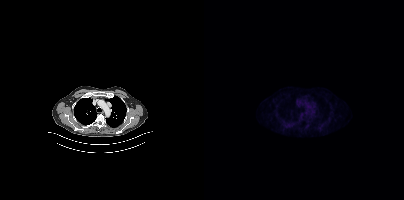
Technique: Paired axial CT (left) and PSMA PET (right), 18F-PSMA tracer. acquired on Siemens Biograph mCT Flow 20. PET matrix 200×200, 4.1 mm in-plane voxel size.
Findings: No PSMA-avid tumor lesions on this slice.